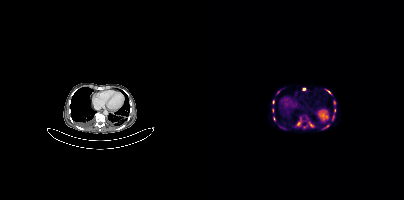
Technique: Left: CT. Right: PSMA PET, same axial level, [68Ga]Ga-PSMA-11 tracer. PET matrix 200×200, 4.1 mm in-plane voxel size.
Findings: Coordinates are pixels of the whole 404×200 image, on the PET (right) panel. (showing 11 of 12 foci) PSMA-avid tumor lesion bounding boxes (x0, y0)-(x1, y1): (325, 89)-(331, 94); (332, 115)-(334, 120). Small PSMA-avid foci (2 to 4 PET voxels across) near (center x, center y): (304, 89); (274, 118); (298, 123); (334, 102); (334, 110); (311, 125); (272, 110); (278, 92); (327, 126).